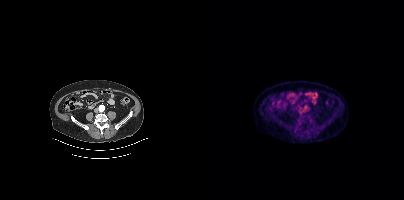
Coordinates are pixels of the whole 404×200 image, on the PET (right) panel. Small PSMA-avid focus (2 to 4 PET voxels across) near (center x, center y): (300, 107).
modality: PSMA PET/CT | tracer: 18F | view: axial | PET matrix: 200×200